Two-panel axial: CT | PSMA PET, 18F-PSMA tracer. Acquired on Siemens Biograph mCT Flow 20. Slice position z = -1542 mm.
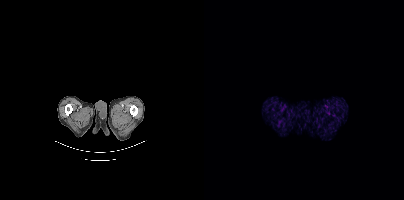
This slice has no annotated PSMA-avid lesion.